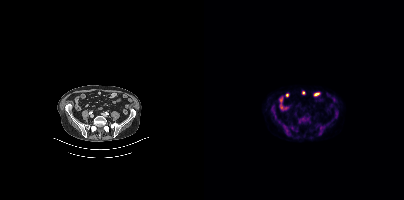
Coordinates are pixels of the whole 404×200 image, on the PET (right) panel. PSMA-avid tumor lesion bounding boxes (x1, y1, x2, y2): x1=300 y1=116 x2=308 y2=122 / x1=278 y1=121 x2=284 y2=129. Two-panel axial: CT | PSMA PET, 18F-PSMA tracer.